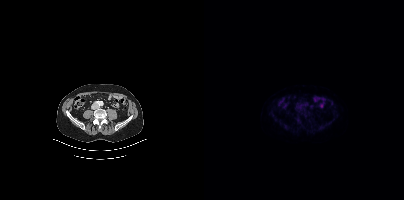
Findings: No PSMA-avid tumor lesions on this slice.
- Left: CT. Right: PSMA PET, same axial level, 18F tracer
- acquired on Siemens Biograph mCT Flow 20